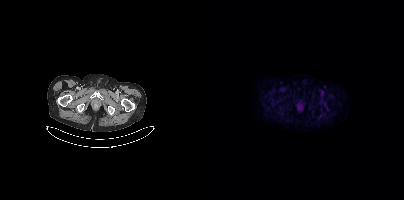
This slice has no annotated PSMA-avid lesion.